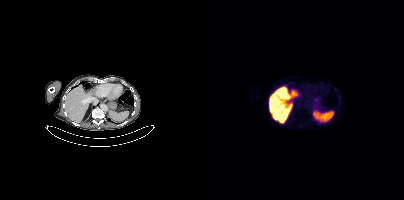
Negative for PSMA-avid disease on this slice.